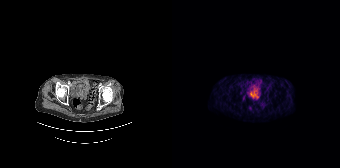
No tumor lesions annotated on this slice.